Technique: Left: CT. Right: PSMA PET, same axial level, [18F]PSMA-1007 tracer.
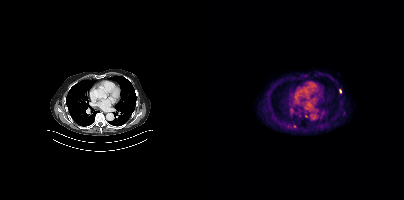
Findings: Coordinates are pixels of the whole 404×200 image, on the PET (right) panel. (showing 2 of 3 foci) PSMA-avid tumor lesion bounding box (x1, y1, x2, y2): x1=339 y1=89 x2=341 y2=93. Small PSMA-avid focus (2 to 4 PET voxels across) near (center x, center y): (294, 126).